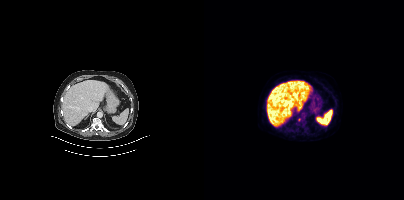
Left: CT. Right: PSMA PET, same axial level, 18F-PSMA tracer. Acquired on Siemens Biograph mCT Flow 20. Slice position z = -500 mm. PET matrix 200×200, 4.1 mm in-plane voxel size. Coordinates are pixels of the whole 404×200 image, on the PET (right) panel. Small PSMA-avid focus (2 to 4 PET voxels across) near (center x, center y): (299, 119).